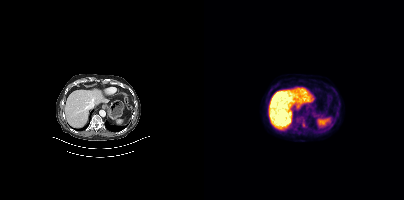
{"modality":"PSMA PET/CT","view":"axial","tracer":"18F-PSMA","image_size":[404,200],"boxes_on":"pet_panel","coord_format":"x0,y0,x1,y1","lesion_bboxes":[[300,120,306,127]]}